Two-panel axial: CT | PSMA PET, [18F]PSMA-1007 tracer. PET matrix 200×200, 4.1 mm in-plane voxel size.
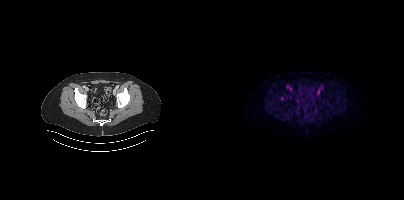
Only PSMA-avid lesion pieces thinner than 2 PET voxels on this slice (not listed).